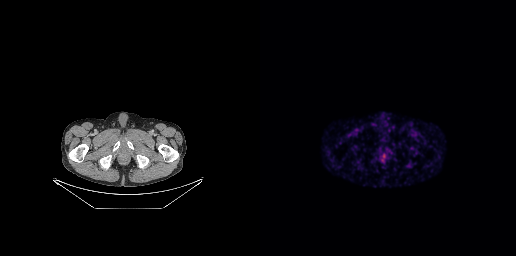
Left: CT. Right: PSMA PET, same axial level, [68Ga]Ga-PSMA-11 tracer. PET matrix 256×256, 2.7 mm in-plane voxel size. No PSMA-avid tumor lesions on this slice.